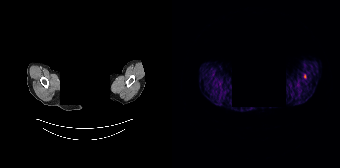
Left: CT. Right: PSMA PET, same axial level, 68Ga tracer. PET matrix 168×168, 4.1 mm in-plane voxel size. Facial anatomy redacted by setting a rectangular region of the head to black.
Coordinates are pixels of the whole 340×168 image, on the PET (right) panel. PSMA-avid tumor lesion bounding boxes:
| # | x0 | y0 | x1 | y1 |
|---|---|---|---|---|
| 1 | 304 | 74 | 306 | 78 |